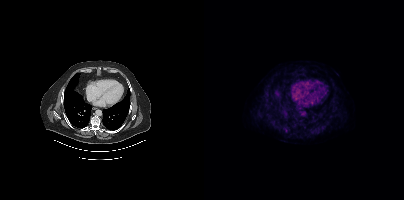
This slice has no annotated PSMA-avid lesion. Paired axial CT (left) and PSMA PET (right), 18F tracer. Acquired on Siemens Biograph mCT Flow 20. Slice position z = -1073 mm.